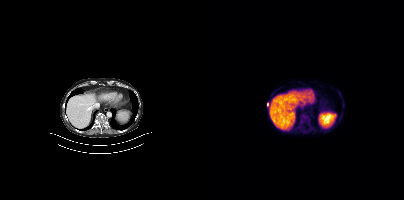
modality: PSMA PET/CT | tracer: [18F]PSMA-1007 | view: axial
Coordinates are pixels of the whole 404×200 image, on the PET (right) panel. PSMA-avid tumor lesion bounding box (x0,y0,x1,y1): [300,113,309,122]. Small PSMA-avid focus (2 to 4 PET voxels across) near (center x, center y): (267, 104).